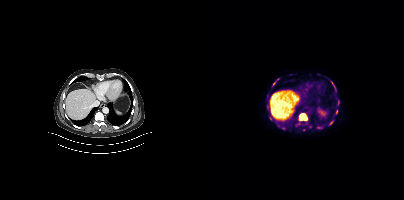
Left: CT. Right: PSMA PET, same axial level, 18F tracer.
Coordinates are pixels of the whole 404×200 image, on the PET (right) panel. PSMA-avid tumor lesion bounding boxes (partial; 2 more foci not listed):
| # | x0 | y0 | x1 | y1 |
|---|---|---|---|---|
| 1 | 299 | 113 | 307 | 120 |
Small PSMA-avid foci (2 to 4 PET voxels across) near (center x, center y): (274, 83); (336, 111); (332, 83); (270, 118); (331, 122).